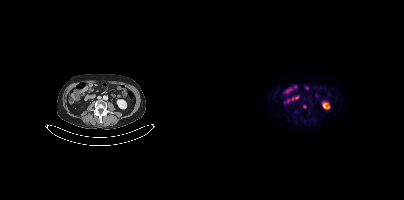
Paired axial CT (left) and PSMA PET (right), [18F]PSMA-1007 tracer. Slice position z = -32 mm. Coordinates are pixels of the whole 404×200 image, on the PET (right) panel. Small PSMA-avid focus (2 to 4 PET voxels across) near (center x, center y): (304, 106).